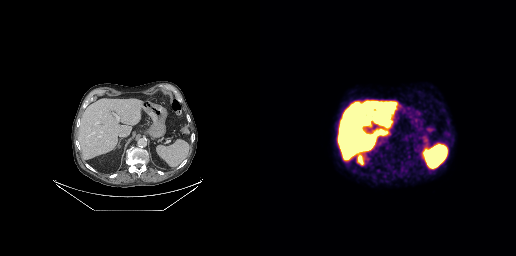
No PSMA-avid tumor lesions on this slice.